deidentification: privacy mask over head | modality: PSMA PET/CT | tracer: [18F]PSMA-1007 | view: axial | PET matrix: 200×200
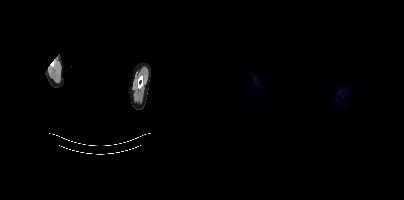
Negative for PSMA-avid disease on this slice.